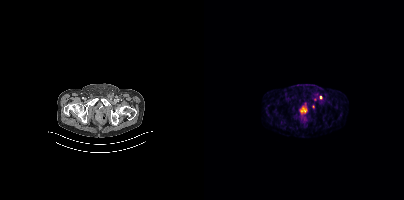
Coordinates are pixels of the whole 404×200 image, on the PET (right) panel. Small PSMA-avid foci (2 to 4 PET voxels across) near (center x, center y): (321, 97); (313, 106). Two-panel axial: CT | PSMA PET, [68Ga]Ga-PSMA-11 tracer. Acquired on Siemens Biograph mCT Flow 20. PET matrix 200×200, 4.1 mm in-plane voxel size.